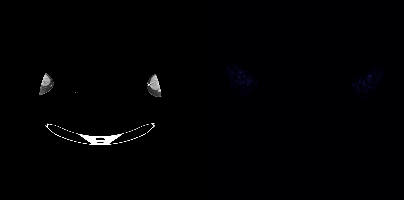
{"modality":"PSMA PET/CT","view":"axial","tracer":"[18F]PSMA-1007","image_size":[404,200],"boxes_on":"pet_panel","coord_format":"x0,y0,x1,y1","psma_avid_lesions":false,"de-identification":"facial region redacted"}